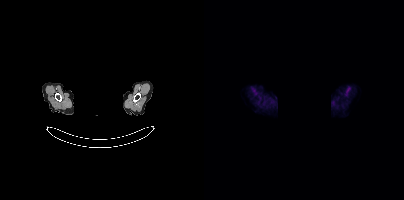
De-identified by setting a box covering the face to black before release. Left: CT. Right: PSMA PET, same axial level, [18F]PSMA-1007 tracer. Slice position z = -1048 mm. PET matrix 200×200, 4.1 mm in-plane voxel size. Negative for PSMA-avid disease on this slice.